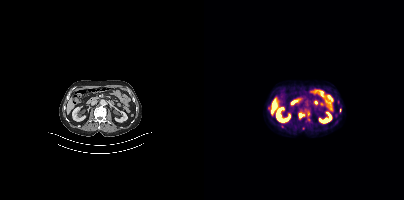
Coordinates are pixels of the whole 404×200 image, on the PET (right) panel. (showing 1 of 3 foci) PSMA-avid tumor lesion bounding box (x0,y0,x1,y1): [299,113,304,117]. Left: CT. Right: PSMA PET, same axial level, 18F-PSMA tracer. Acquired on Siemens Biograph mCT Flow 20. Slice position z = -627 mm.